- Left: CT. Right: PSMA PET, same axial level, 18F tracer
- slice position z = -676 mm
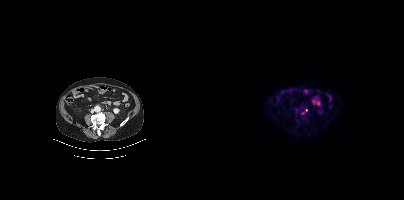
Findings: Coordinates are pixels of the whole 404×200 image, on the PET (right) panel. Small PSMA-avid foci (2 to 4 PET voxels across) near (center x, center y): (306, 110); (303, 113).